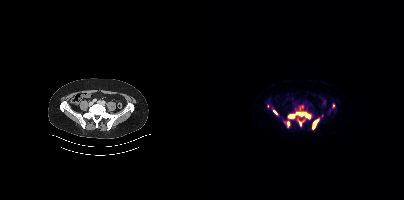
Findings: Coordinates are pixels of the whole 404×200 image, on the PET (right) panel. (showing 6 of 8 foci) PSMA-avid tumor lesion bounding boxes (x0,y0,x1,y1): [288,112,310,118] [312,118,319,129] [287,121,289,127] [273,110,277,114] [299,121,301,125]. Small PSMA-avid focus (2 to 4 PET voxels across) near (center x, center y): (333, 105).
- Left: CT. Right: PSMA PET, same axial level, 18F-PSMA tracer
- acquired on Siemens Biograph mCT Flow 20
- slice 123 of 444
- PET matrix 200×200, 4.1 mm in-plane voxel size